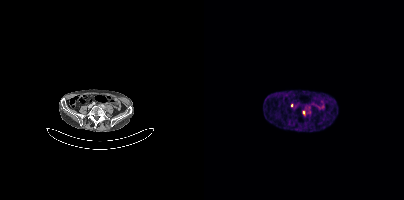
{"modality":"PSMA PET/CT","view":"axial","tracer":"68Ga","image_size":[404,200],"boxes_on":"pet_panel","coord_format":"x0,y0,x1,y1","lesion_bboxes":[],"small_foci_centers":[[303,112]]}